Technique: Paired axial CT (left) and PSMA PET (right), 18F-PSMA tracer. acquired on Siemens Biograph mCT Flow 20. slice position z = 68 mm. PET matrix 200×200, 4.1 mm in-plane voxel size.
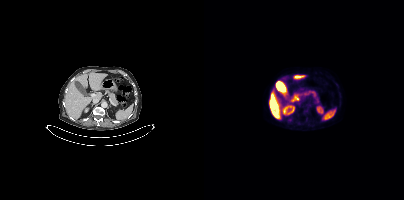
Findings: Coordinates are pixels of the whole 404×200 image, on the PET (right) panel. Small PSMA-avid focus (2 to 4 PET voxels across) near (center x, center y): (289, 119).